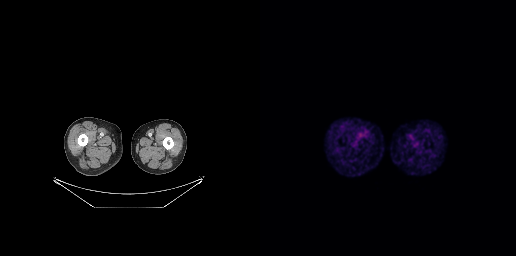
No PSMA-avid tumor lesions on this slice.